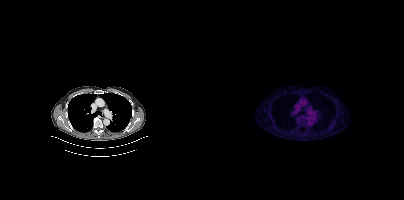
Only PSMA-avid lesion pieces thinner than 2 PET voxels on this slice (not listed).
modality: PSMA PET/CT | tracer: [18F]PSMA-1007 | view: axial